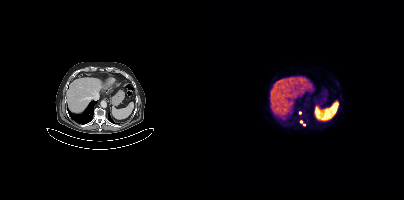
Coordinates are pixels of the whole 404×200 image, on the PET (right) panel. (showing 2 of 3 foci) Small PSMA-avid foci (2 to 4 PET voxels across) near (center x, center y): (301, 121) (299, 112). Paired axial CT (left) and PSMA PET (right), 18F tracer. PET matrix 200×200, 4.1 mm in-plane voxel size.